Technique: Paired axial CT (left) and PSMA PET (right), 18F tracer. acquired on Siemens Biograph mCT Flow 20. slice 79 of 429.
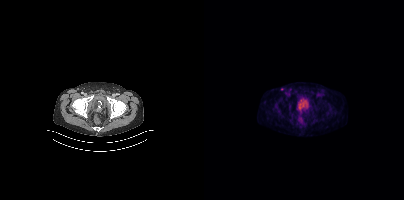
Findings: Only PSMA-avid lesion pieces thinner than 2 PET voxels on this slice (not listed).